- Two-panel axial: CT | PSMA PET, 68Ga-PSMA tracer
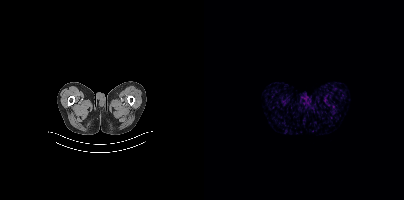
Findings: This slice has no annotated PSMA-avid lesion.